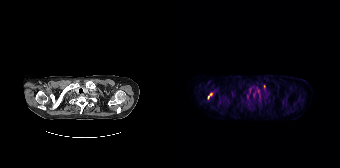
{"modality":"PSMA PET/CT","view":"axial","tracer":"18F","image_size":[340,168],"boxes_on":"pet_panel","coord_format":"x0,y0,x1,y1","partial":true,"lesion_bboxes":[[208,93,211,97]]}